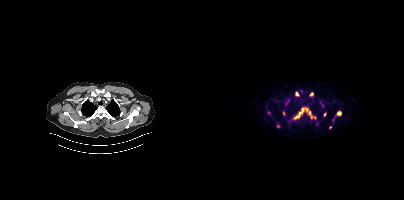
{"modality":"PSMA PET/CT","view":"axial","tracer":"[18F]PSMA-1007","image_size":[404,200],"boxes_on":"pet_panel","coord_format":"x0,y0,x1,y1","partial":true,"lesion_bboxes":[[294,112,300,119],[337,111,341,115],[310,112,315,118]],"small_foci_centers":[[297,93],[311,94],[286,104],[302,109],[283,113],[324,114],[330,127],[277,125]]}